Facial anatomy redacted by setting a rectangular region of the head to black. Two-panel axial: CT | PSMA PET, 18F-PSMA tracer. Slice 356 of 413.
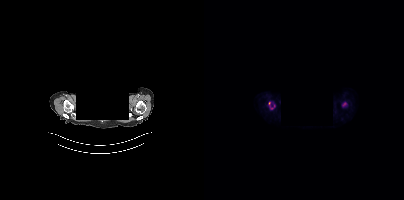
Coordinates are pixels of the whole 404×200 image, on the PET (right) panel. (showing 2 of 4 foci) Small PSMA-avid foci (2 to 4 PET voxels across) near (center x, center y): (269, 103) / (344, 104).